- Paired axial CT (left) and PSMA PET (right), 18F-PSMA tracer
- slice position z = -840 mm
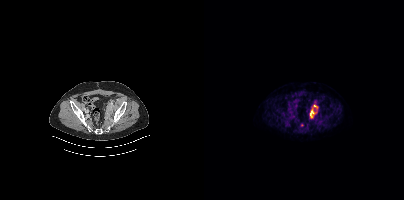
Findings: Coordinates are pixels of the whole 404×200 image, on the PET (right) panel. PSMA-avid tumor lesion bounding box (x0,y0,x1,y1): [310,104,318,118].